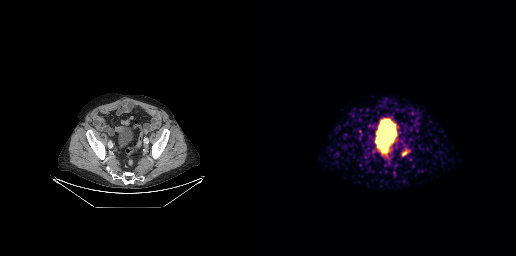
Left: CT. Right: PSMA PET, same axial level, [68Ga]Ga-PSMA-11 tracer. PET matrix 256×256, 2.7 mm in-plane voxel size. This slice has no annotated PSMA-avid lesion.